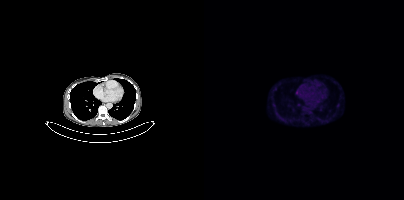
- Two-panel axial: CT | PSMA PET, 18F-PSMA tracer
- slice 270 of 448
- PET matrix 200×200, 4.1 mm in-plane voxel size
Findings: Coordinates are pixels of the whole 404×200 image, on the PET (right) panel. (showing 1 of 2 foci) Small PSMA-avid focus (2 to 4 PET voxels across) near (center x, center y): (297, 92).